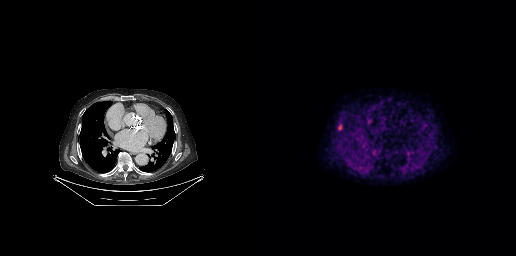
Findings: Coordinates are pixels of the whole 516×256 image, on the PET (right) panel. PSMA-avid tumor lesion bounding box (x1, y1, x2, y2): x1=338 y1=125 x2=341 y2=129.
Technique: Paired axial CT (left) and PSMA PET (right), 18F tracer. acquired on GE Discovery 690. slice 178 of 263.